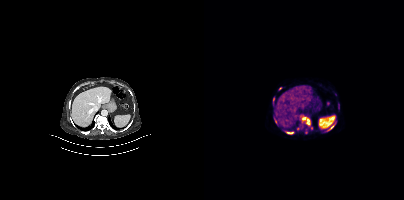
- Paired axial CT (left) and PSMA PET (right), 68Ga tracer
- slice 232 of 397
Findings: Coordinates are pixels of the whole 404×200 image, on the PET (right) panel. (showing 8 of 11 foci) PSMA-avid tumor lesion bounding boxes (x0, y0)-(x1, y1): (300, 115)-(310, 125) / (285, 131)-(293, 134) / (274, 117)-(277, 124) / (332, 122)-(335, 126) / (273, 99)-(274, 103) / (327, 128)-(331, 130). Small PSMA-avid foci (2 to 4 PET voxels across) near (center x, center y): (306, 132) / (311, 127).